Left: CT. Right: PSMA PET, same axial level, 18F tracer. PET matrix 200×200, 4.1 mm in-plane voxel size.
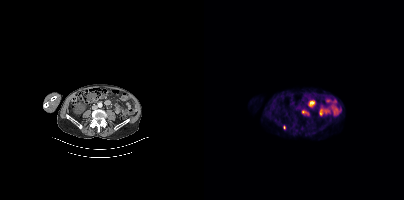
Coordinates are pixels of the whole 404×200 image, on the PET (right) panel. PSMA-avid tumor lesion bounding box (x1, y1, x2, y2): x1=302 y1=110 x2=308 y2=114. Small PSMA-avid foci (2 to 4 PET voxels across) near (center x, center y): (284, 127); (275, 119).